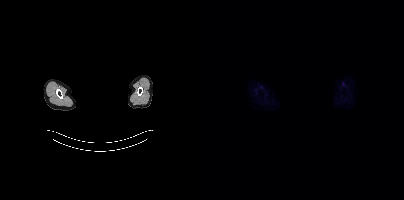
No PSMA-avid tumor lesions on this slice.
modality: PSMA PET/CT | tracer: 18F | view: axial | de-identification: face masked with black rectangle